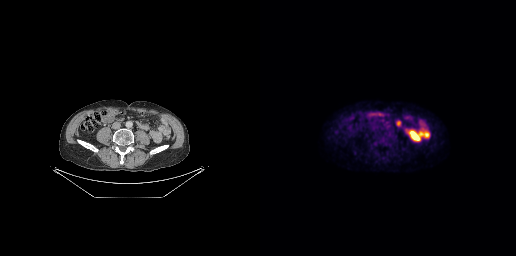
Technique: Paired axial CT (left) and PSMA PET (right), 18F tracer. acquired on GE Discovery 690.
Findings: No PSMA-avid tumor lesions on this slice.